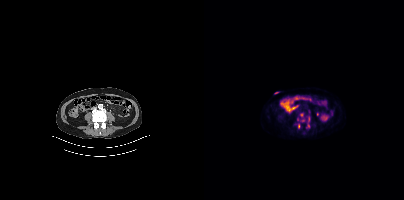
Coordinates are pixels of the whole 404×200 image, on the PET (right) panel. Small PSMA-avid focus (2 to 4 PET voxels across) near (center x, center y): (298, 126). Two-panel axial: CT | PSMA PET, 18F tracer. Acquired on Siemens Biograph mCT Flow 20.